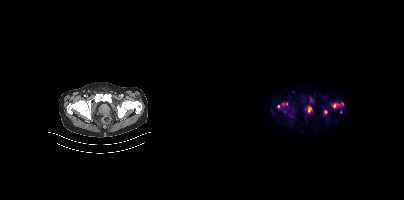
Coordinates are pixels of the whole 404×200 image, on the PET (right) panel. PSMA-avid tumor lesion bounding boxes (x0, y0)-(x1, y1): (278, 103)-(287, 109); (331, 103)-(339, 108); (308, 107)-(311, 112). Small PSMA-avid foci (2 to 4 PET voxels across) near (center x, center y): (325, 111); (342, 103); (310, 99); (285, 111); (340, 111).